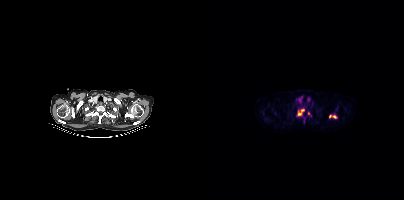
Two-panel axial: CT | PSMA PET, 18F-PSMA tracer. Slice position z = -413 mm. Coordinates are pixels of the whole 404×200 image, on the PET (right) panel. PSMA-avid tumor lesion bounding box (x0,y0,x1,y1): [298,109,304,115]. Small PSMA-avid foci (2 to 4 PET voxels across) near (center x, center y): (334, 116); (330, 116); (308, 113).